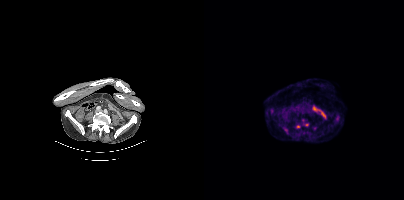
{"modality":"PSMA PET/CT","view":"axial","tracer":"18F","image_size":[404,200],"boxes_on":"pet_panel","coord_format":"x0,y0,x1,y1","lesion_bboxes":[[284,127,287,131]],"small_foci_centers":[[306,124],[303,120],[298,126]]}